modality: PSMA PET/CT | tracer: 18F-PSMA | view: axial | PET matrix: 200×200
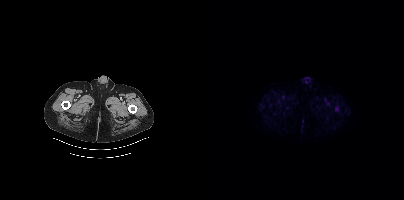
Coordinates are pixels of the whole 404×200 image, on the PET (right) panel. PSMA-avid tumor lesion bounding box (x1, y1, x2, y2): x1=334 y1=107 x2=339 y2=111.